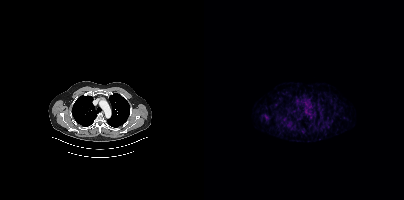
{"modality":"PSMA PET/CT","view":"axial","tracer":"[68Ga]Ga-PSMA-11","image_size":[404,200],"boxes_on":"pet_panel","coord_format":"x0,y0,x1,y1","lesion_bboxes":[],"small_foci_centers":[[265,115]]}